- Two-panel axial: CT | PSMA PET, 18F tracer
- slice 179 of 263
- PET matrix 256×256, 2.7 mm in-plane voxel size
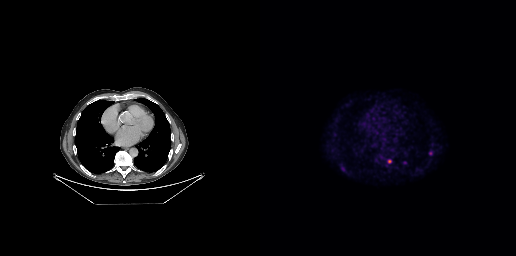
Findings: Coordinates are pixels of the whole 516×256 image, on the PET (right) panel. Small PSMA-avid focus (2 to 4 PET voxels across) near (center x, center y): (389, 161).